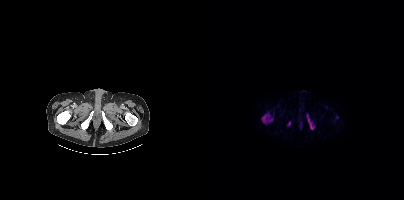
Technique: Paired axial CT (left) and PSMA PET (right), 18F tracer. slice position z = -1054 mm. PET matrix 200×200, 4.1 mm in-plane voxel size.
Findings: Coordinates are pixels of the whole 404×200 image, on the PET (right) panel. (showing 3 of 5 foci) PSMA-avid tumor lesion bounding boxes (x0,y0,x1,y1): [262,114,269,122]; [308,118,314,129]. Small PSMA-avid focus (2 to 4 PET voxels across) near (center x, center y): (289, 123).